modality: PSMA PET/CT | tracer: [18F]PSMA-1007 | view: axial
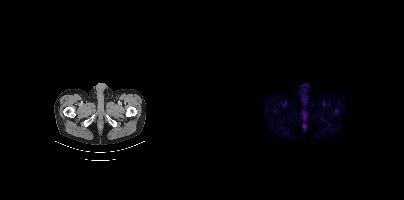
Negative for PSMA-avid disease on this slice.